- Paired axial CT (left) and PSMA PET (right), 18F-PSMA tracer
- PET matrix 256×256, 2.7 mm in-plane voxel size
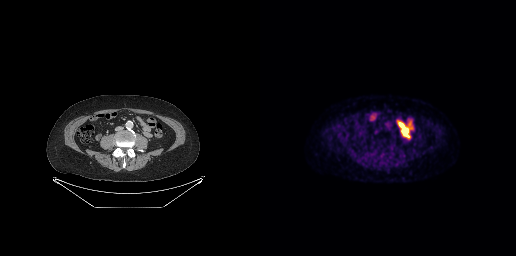
Findings: Negative for PSMA-avid disease on this slice.